Technique: Paired axial CT (left) and PSMA PET (right), 18F-PSMA tracer.
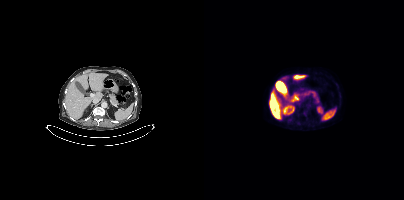
Findings: Negative for PSMA-avid disease on this slice.